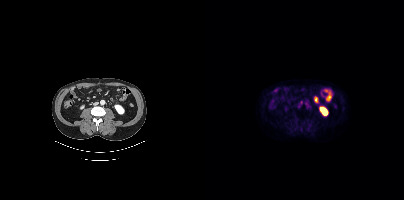
Coordinates are pixels of the whole 404×200 image, on the PET (right) panel. Small PSMA-avid focus (2 to 4 PET voxels across) near (center x, center y): (301, 102).
modality: PSMA PET/CT | tracer: 18F-PSMA | view: axial | PET matrix: 200×200